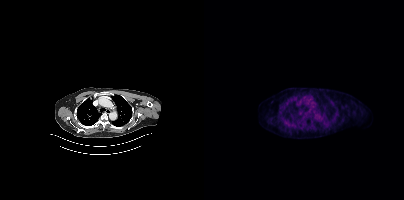
- Left: CT. Right: PSMA PET, same axial level, [18F]PSMA-1007 tracer
- acquired on Siemens Biograph mCT Flow 20
- PET matrix 200×200, 4.1 mm in-plane voxel size
Findings: This slice has no annotated PSMA-avid lesion.